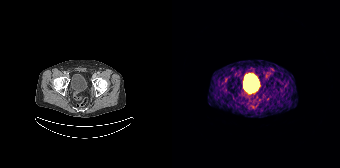
No PSMA-avid tumor lesions on this slice.